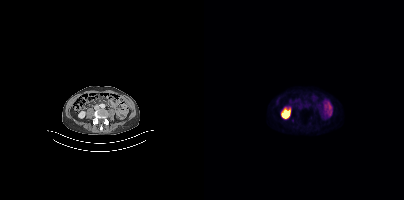
Coordinates are pixels of the whole 404×200 image, on the PET (right) panel. Small PSMA-avid focus (2 to 4 PET voxels across) near (center x, center y): (292, 120). Two-panel axial: CT | PSMA PET, 18F-PSMA tracer.